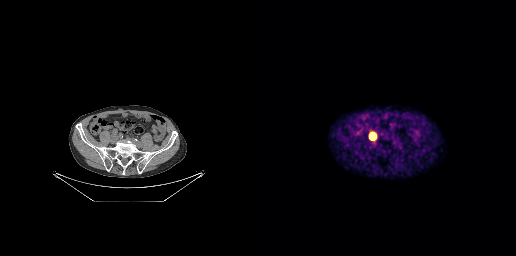
Coordinates are pixels of the whole 516×256 image, on the PET (right) panel. PSMA-avid tumor lesion bounding box (x0,y0,x1,y1): [370,133,375,138].